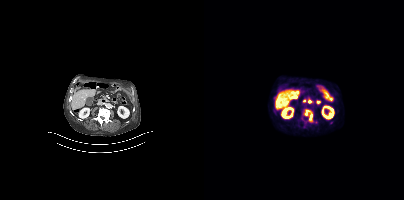
{"modality":"PSMA PET/CT","view":"axial","tracer":"18F","image_size":[404,200],"boxes_on":"pet_panel","coord_format":"x0,y0,x1,y1","lesion_bboxes":[[303,109,312,121],[273,109,277,114]]}